modality: PSMA PET/CT | tracer: 18F | view: axial
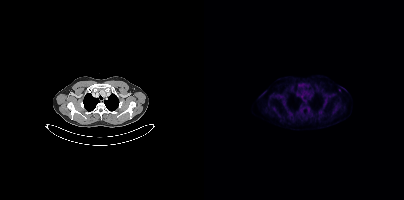
Coordinates are pixels of the whole 404×200 image, on the PET (right) panel. Small PSMA-avid focus (2 to 4 PET voxels across) near (center x, center y): (339, 90).